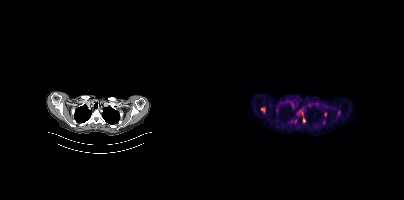
Coordinates are pixels of the whole 404×200 image, on the PET (right) panel. PSMA-avid tumor lesion bounding boxes (partial; 2 more foci not listed):
| # | x0 | y0 | x1 | y1 |
|---|---|---|---|---|
| 1 | 261 | 107 | 265 | 112 |
Small PSMA-avid foci (2 to 4 PET voxels across) near (center x, center y): (325, 114); (338, 112); (303, 120).
Two-panel axial: CT | PSMA PET, 18F tracer. Slice 326 of 421.